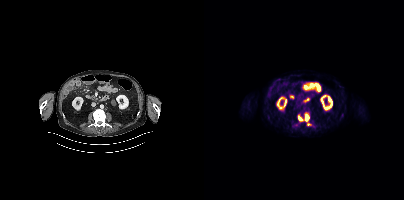
Findings: Coordinates are pixels of the whole 404×200 image, on the PET (right) panel. (showing 3 of 4 foci) PSMA-avid tumor lesion bounding boxes (x0,y0,x1,y1): [305,114,309,121]; [298,116,302,120]. Small PSMA-avid focus (2 to 4 PET voxels across) near (center x, center y): (308, 124).
- Paired axial CT (left) and PSMA PET (right), [18F]PSMA-1007 tracer
- PET matrix 200×200, 4.1 mm in-plane voxel size